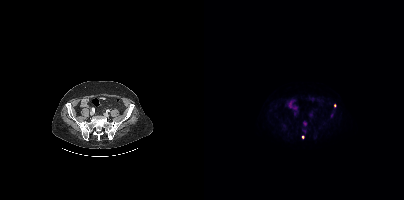
{"image_size":[404,200],"boxes_on":"pet_panel","coord_format":"x0,y0,x1,y1","partial":true,"lesion_bboxes":[],"small_foci_centers":[[302,137]],"modality":"PSMA PET/CT","view":"axial","tracer":"18F"}